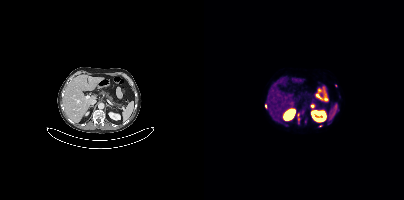
{"modality":"PSMA PET/CT","view":"axial","tracer":"[68Ga]Ga-PSMA-11","image_size":[404,200],"boxes_on":"pet_panel","coord_format":"x0,y0,x1,y1","lesion_bboxes":[[297,117,300,123],[304,118,306,123],[265,104,266,108]],"small_foci_centers":[[336,85],[298,114],[320,125]]}